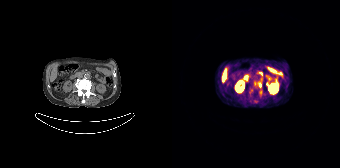
Findings: Coordinates are pixels of the whole 340×168 image, on the PET (right) panel. (showing 1 of 2 foci) PSMA-avid tumor lesion bounding box (x0, y0)-(x1, y1): (254, 82)-(261, 87).
- Left: CT. Right: PSMA PET, same axial level, 68Ga tracer